Paired axial CT (left) and PSMA PET (right), 18F tracer. Slice position z = -812 mm. Head region blanked for anonymization (face removed).
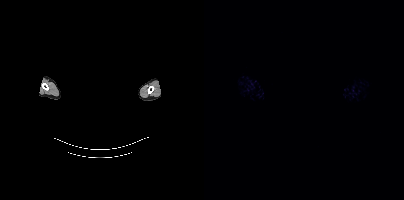
No tumor lesions annotated on this slice.